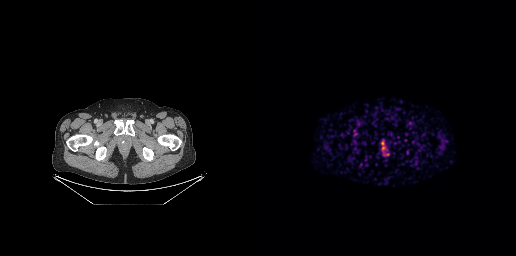
Coordinates are pixels of the whole 516×256 image, on the PET (right) panel. PSMA-avid tumor lesion bounding box (x1, y1, x2, y2): x1=381 y1=141 x2=383 y2=146.
modality: PSMA PET/CT | tracer: 68Ga | view: axial | PET matrix: 256×256